Paired axial CT (left) and PSMA PET (right), [18F]PSMA-1007 tracer. Acquired on GE Discovery 690. Slice 153 of 299.
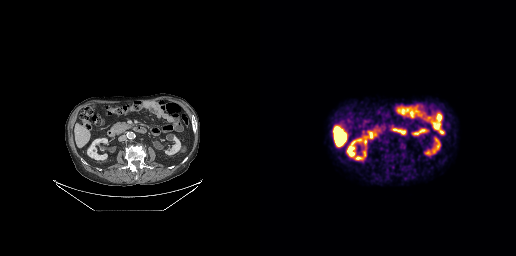
Negative for PSMA-avid disease on this slice.